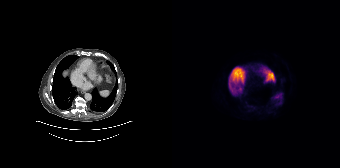
No PSMA-avid tumor lesions on this slice.